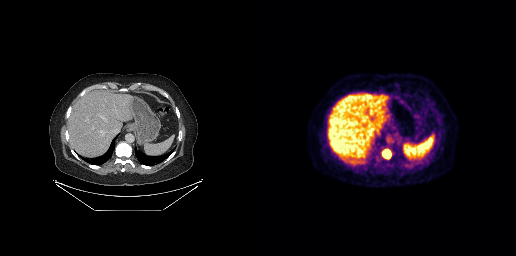
Coordinates are pixels of the whole 516×256 image, on the PET (right) panel. PSMA-avid tumor lesion bounding box (x0,y0,x1,y1): [384,150,389,157].